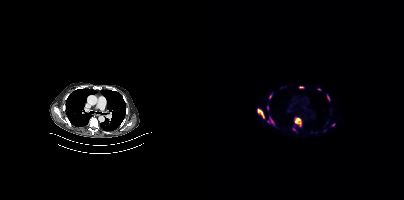
Findings: Coordinates are pixels of the whole 404×200 image, on the PET (right) panel. (showing 10 of 11 foci) PSMA-avid tumor lesion bounding boxes (x1, y1, x2, y2): x1=295 y1=117 x2=301 y2=126 | x1=257 y1=108 x2=264 y2=118 | x1=271 y1=119 x2=274 y2=124 | x1=299 y1=86 x2=303 y2=88 | x1=327 y1=95 x2=329 y2=100. Small PSMA-avid foci (2 to 4 PET voxels across) near (center x, center y): (270, 96) | (267, 107) | (319, 89) | (333, 124) | (294, 129).
Technique: Paired axial CT (left) and PSMA PET (right), 18F-PSMA tracer. acquired on Siemens Biograph mCT Flow 20. slice position z = -376 mm.